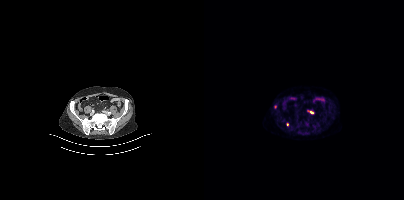
Coordinates are pixels of the whole 404×200 image, on the PET (right) panel. (showing 2 of 3 foci) Small PSMA-avid foci (2 to 4 PET voxels across) near (center x, center y): (311, 112), (287, 124).